Paired axial CT (left) and PSMA PET (right), [18F]PSMA-1007 tracer. Acquired on Siemens Biograph mCT Flow 20. Slice 14 of 354. PET matrix 200×200, 4.1 mm in-plane voxel size.
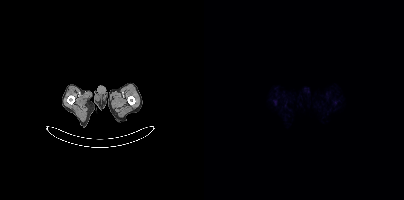
No tumor lesions annotated on this slice.